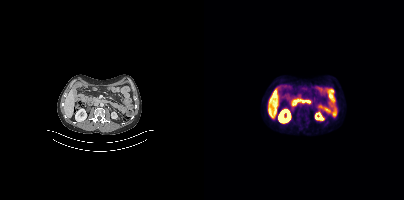
This slice has no annotated PSMA-avid lesion. Left: CT. Right: PSMA PET, same axial level, [18F]PSMA-1007 tracer. Slice 198 of 429.